Two-panel axial: CT | PSMA PET, 18F-PSMA tracer. Acquired on Siemens Biograph 64-4R TruePoint. Slice position z = -814 mm.
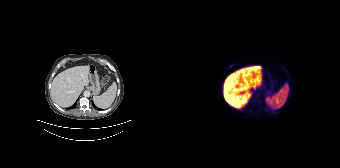
Coordinates are pixels of the whole 340×168 image, on the PET (right) panel. Small PSMA-avid focus (2 to 4 PET voxels across) near (center x, center y): (231, 66).